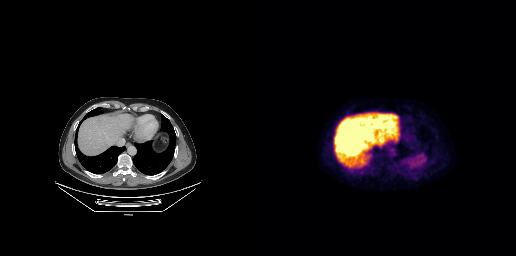
{"modality":"PSMA PET/CT","view":"axial","tracer":"18F-PSMA","image_size":[516,256],"boxes_on":"pet_panel","coord_format":"x0,y0,x1,y1","psma_avid_lesions":false}